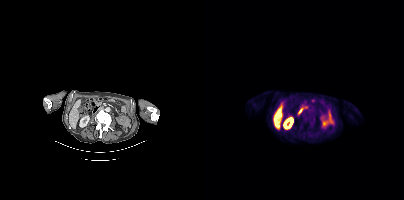
This slice has no annotated PSMA-avid lesion.